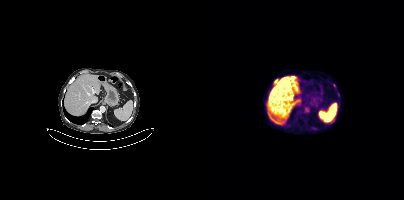
{"modality":"PSMA PET/CT","view":"axial","tracer":"[18F]PSMA-1007","image_size":[404,200],"boxes_on":"pet_panel","coord_format":"x0,y0,x1,y1","partial":true,"lesion_bboxes":[],"small_foci_centers":[[276,80]]}